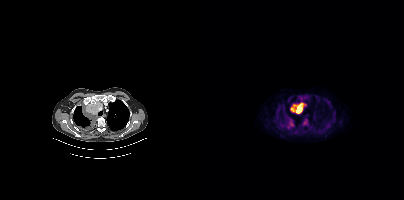
Coordinates are pixels of the whole 404×200 image, on the PET (right) panel. (showing 4 of 5 foci) PSMA-avid tumor lesion bounding boxes (x0, y0)-(x1, y1): (290, 103)-(305, 113) / (287, 120)-(294, 127) / (302, 120)-(308, 125). Small PSMA-avid focus (2 to 4 PET voxels across) near (center x, center y): (286, 116). Left: CT. Right: PSMA PET, same axial level, 18F-PSMA tracer. Acquired on Siemens Biograph mCT Flow 20. PET matrix 200×200, 4.1 mm in-plane voxel size.